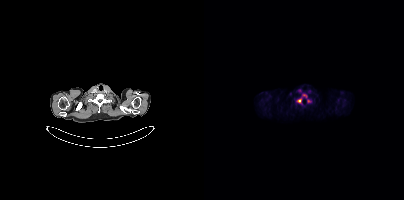
Coordinates are pixels of the whole 404×200 image, on the PET (right) panel. PSMA-avid tumor lesion bounding box (x0,y0,x1,y1): [296,94,311,104].